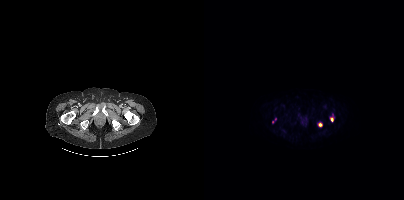
Coordinates are pixels of the whole 404×200 image, on the PET (right) panel. PSMA-avid tumor lesion bounding boxes (x0, y0)-(x1, y1): (318, 123)-(322, 126) / (330, 117)-(333, 121).